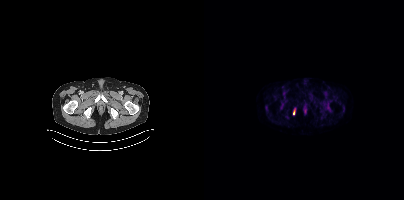
Coordinates are pixels of the whole 404×200 image, on the PET (right) panel. PSMA-avid tumor lesion bounding box (x0,y0,x1,y1): [293,110,294,114].
modality: PSMA PET/CT | tracer: [68Ga]Ga-PSMA-11 | view: axial | PET matrix: 200×200